Left: CT. Right: PSMA PET, same axial level, 68Ga tracer. PET matrix 168×168, 4.1 mm in-plane voxel size.
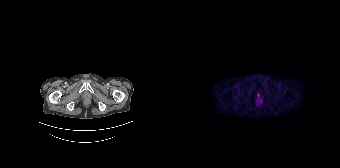
No PSMA-avid tumor lesions on this slice.